Paired axial CT (left) and PSMA PET (right), 18F-PSMA tracer.
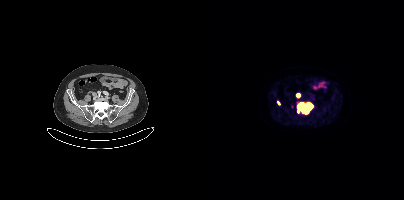
Coordinates are pixels of the whole 404×200 image, on the PET (right) panel. PSMA-avid tumor lesion bounding boxes:
| # | x0 | y0 | x1 | y1 |
|---|---|---|---|---|
| 1 | 297 | 102 | 312 | 113 |
Small PSMA-avid foci (2 to 4 PET voxels across) near (center x, center y): (297, 95); (278, 102).